Paired axial CT (left) and PSMA PET (right), 18F-PSMA tracer. Slice 260 of 383. PET matrix 200×200, 4.1 mm in-plane voxel size.
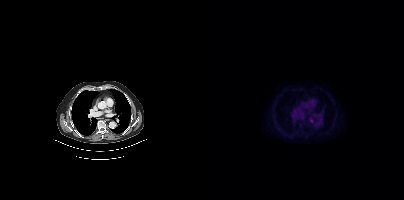
Only PSMA-avid lesion pieces thinner than 2 PET voxels on this slice (not listed).